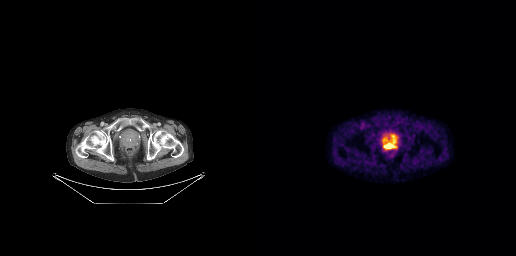
Two-panel axial: CT | PSMA PET, 18F-PSMA tracer. Slice 62 of 263.
Coordinates are pixels of the whole 516×256 image, on the PET (right) panel. PSMA-avid tumor lesion bounding boxes:
| # | x0 | y0 | x1 | y1 |
|---|---|---|---|---|
| 1 | 383 | 138 | 393 | 148 |
| 2 | 390 | 135 | 396 | 141 |